Left: CT. Right: PSMA PET, same axial level, [68Ga]Ga-PSMA-11 tracer. Slice position z = -866 mm.
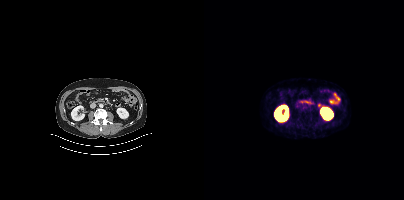
No PSMA-avid tumor lesions on this slice.